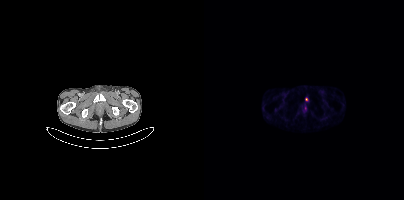
Coordinates are pixels of the whole 404×200 image, on the PET (right) panel. Small PSMA-avid foci (2 to 4 PET voxels across) near (center x, center y): (306, 99) (305, 108). Two-panel axial: CT | PSMA PET, 68Ga tracer.